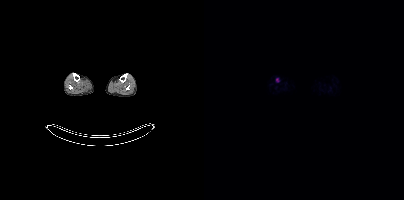
Coordinates are pixels of the whole 404×200 image, on the PET (right) panel. Small PSMA-avid focus (2 to 4 PET voxels across) near (center x, center y): (277, 79).